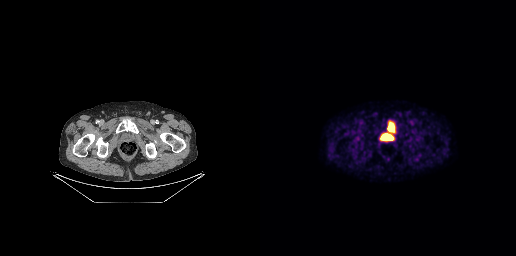
Paired axial CT (left) and PSMA PET (right), 18F tracer.
Coordinates are pixels of the whole 516×256 image, on the PET (right) panel. PSMA-avid tumor lesion bounding boxes:
| # | x0 | y0 | x1 | y1 |
|---|---|---|---|---|
| 1 | 389 | 122 | 394 | 126 |